Paired axial CT (left) and PSMA PET (right), 18F-PSMA tracer. Slice position z = -1312 mm.
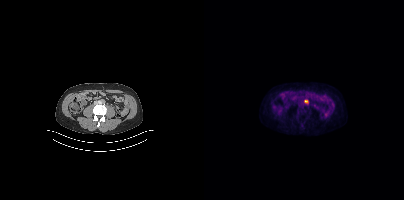
Coordinates are pixels of the whole 404×200 image, on the PET (right) panel. Small PSMA-avid focus (2 to 4 PET voxels across) near (center x, center y): (306, 101).